Two-panel axial: CT | PSMA PET, [18F]PSMA-1007 tracer. Slice 73 of 367. PET matrix 200×200, 4.1 mm in-plane voxel size.
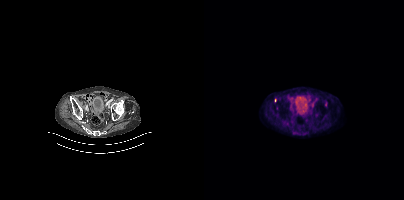
Only PSMA-avid lesion pieces thinner than 2 PET voxels on this slice (not listed).